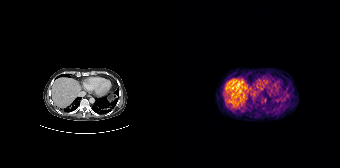
{"modality":"PSMA PET/CT","view":"axial","tracer":"68Ga","image_size":[340,168],"boxes_on":"pet_panel","coord_format":"x0,y0,x1,y1","psma_avid_lesions":false}